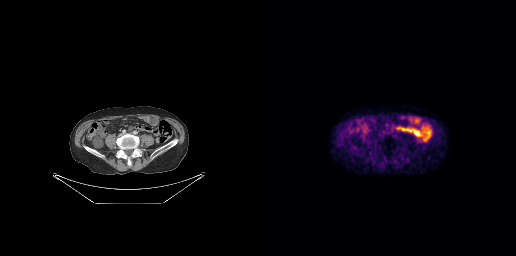
Findings: No tumor lesions annotated on this slice.
Technique: Paired axial CT (left) and PSMA PET (right), 18F tracer. slice position z = -685 mm.